- Paired axial CT (left) and PSMA PET (right), 18F-PSMA tracer
- acquired on Siemens Biograph mCT Flow 20
- PET matrix 200×200, 4.1 mm in-plane voxel size
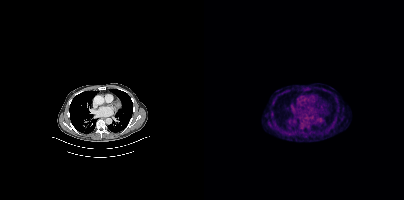
Findings: Coordinates are pixels of the whole 404×200 image, on the PET (right) panel. PSMA-avid tumor lesion bounding box (x0,y0,x1,y1): [300,118,305,123].